- Left: CT. Right: PSMA PET, same axial level, [18F]PSMA-1007 tracer
- slice position z = -912 mm
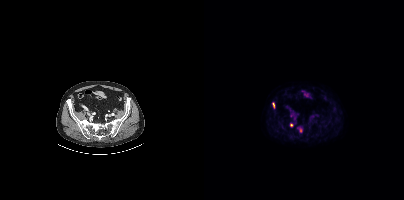
Findings: Coordinates are pixels of the whole 404×200 image, on the PET (right) panel. PSMA-avid tumor lesion bounding boxes (x0, y0)-(x1, y1): (272, 102)-(274, 108) | (299, 128)-(302, 132). Small PSMA-avid focus (2 to 4 PET voxels across) near (center x, center y): (291, 124).